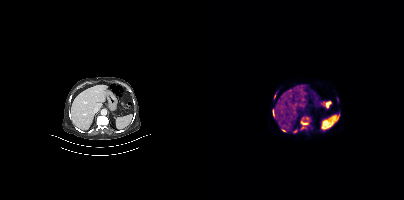
{"image_size":[404,200],"boxes_on":"pet_panel","coord_format":"x0,y0,x1,y1","partial":true,"lesion_bboxes":[[301,121,308,130],[272,109,274,114],[293,130,297,133],[281,129,286,131]],"small_foci_centers":[[274,96]],"modality":"PSMA PET/CT","view":"axial","tracer":"[68Ga]Ga-PSMA-11"}